Technique: Two-panel axial: CT | PSMA PET, [18F]PSMA-1007 tracer. slice position z = -981 mm. PET matrix 200×200, 4.1 mm in-plane voxel size.
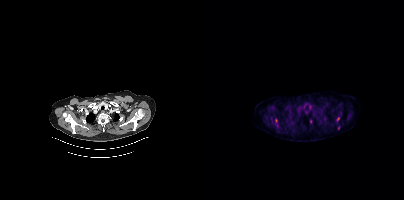
Findings: Coordinates are pixels of the whole 404×200 image, on the PET (right) panel. (showing 3 of 5 foci) PSMA-avid tumor lesion bounding box (x0, y0)-(x1, y1): (336, 117)-(339, 121). Small PSMA-avid foci (2 to 4 PET voxels across) near (center x, center y): (338, 127) / (310, 121).